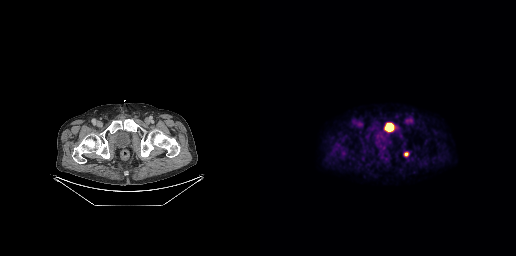
{"modality":"PSMA PET/CT","view":"axial","tracer":"[18F]PSMA-1007","image_size":[516,256],"boxes_on":"pet_panel","coord_format":"x0,y0,x1,y1","lesion_bboxes":[[384,122,394,131],[404,152,408,156]]}